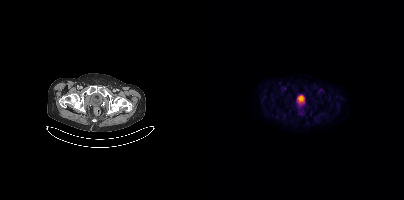
Paired axial CT (left) and PSMA PET (right), [18F]PSMA-1007 tracer. Acquired on Siemens Biograph mCT Flow 20. Slice position z = -921 mm. Negative for PSMA-avid disease on this slice.